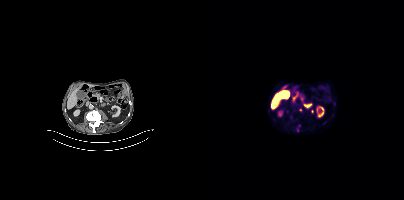
Coordinates are pixels of the whole 404×200 image, on the PET (right) panel. PSMA-avid tumor lesion bounding box (x1, y1, x2, y2): x1=296 y1=124 x2=300 y2=131. Small PSMA-avid focus (2 to 4 PET voxels across) near (center x, center y): (300, 109).